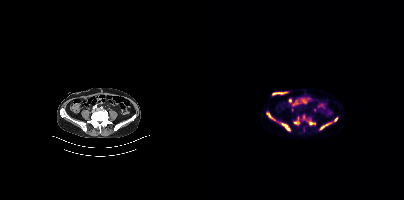
Coordinates are pixels of the whole 404×200 image, on the PET (right) panel. PSMA-avid tumor lesion bounding boxes (x0,y0,x1,y1): [280,122,290,131], [320,122,332,130], [266,112,275,120], [294,117,299,124], [309,121,315,125], [334,117,337,121]. Small PSMA-avid focus (2 to 4 PET voxels across) near (center x, center y): (303, 116).